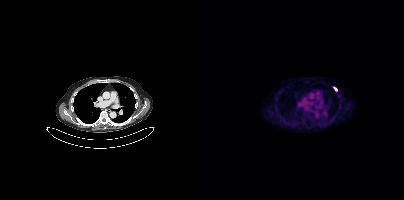
Coordinates are pixels of the whole 404×200 image, on the PET (right) panel. Small PSMA-avid focus (2 to 4 PET voxels across) near (center x, center y): (335, 88).